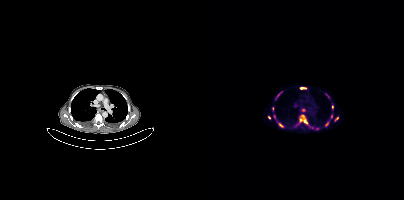
{"modality":"PSMA PET/CT","view":"axial","tracer":"[68Ga]Ga-PSMA-11","image_size":[404,200],"boxes_on":"pet_panel","coord_format":"x0,y0,x1,y1","partial":true,"lesion_bboxes":[[299,115,313,128],[300,87,306,89],[276,92,281,98]],"small_foci_centers":[[303,110],[280,125],[332,106],[272,108],[331,116],[269,117],[337,118],[274,116],[326,124]]}